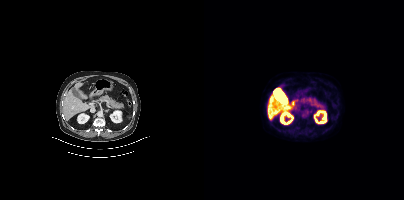
Paired axial CT (left) and PSMA PET (right), 18F tracer. Acquired on Siemens Biograph mCT Flow 20. Negative for PSMA-avid disease on this slice.